Paired axial CT (left) and PSMA PET (right), 18F tracer. Acquired on Siemens Biograph mCT Flow 20. Slice 111 of 354. PET matrix 200×200, 4.1 mm in-plane voxel size.
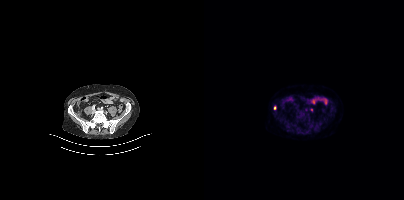
Coordinates are pixels of the whole 404×200 image, on the PET (right) panel. Small PSMA-avid focus (2 to 4 PET voxels across) near (center x, center y): (274, 107).